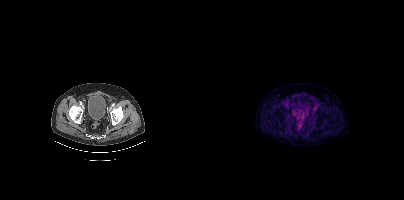
- Left: CT. Right: PSMA PET, same axial level, [18F]PSMA-1007 tracer
- slice 102 of 448
- PET matrix 200×200, 4.1 mm in-plane voxel size
Findings: This slice has no annotated PSMA-avid lesion.